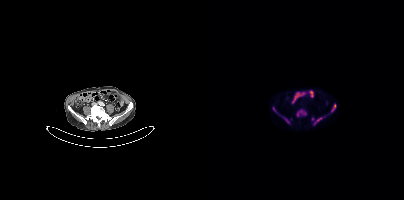
Coordinates are pixels of the whole 404×200 image, on the PET (right) panel. (showing 5 of 6 foci) PSMA-avid tumor lesion bounding boxes (x0,y0,x1,y1): [273,108,289,123], [331,104,336,112], [297,110,302,116], [317,117,321,121]. Small PSMA-avid focus (2 to 4 PET voxels across) near (center x, center y): (304, 113).